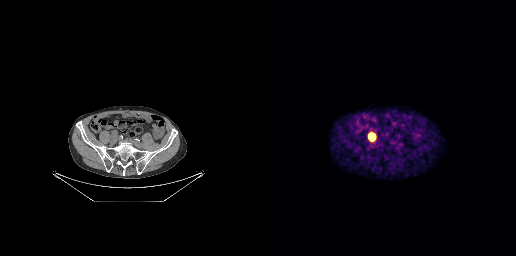
Coordinates are pixels of the whole 516×256 image, on the PET (right) panel. PSMA-avid tumor lesion bounding box (x0,y0,x1,y1): [369,134,374,139].